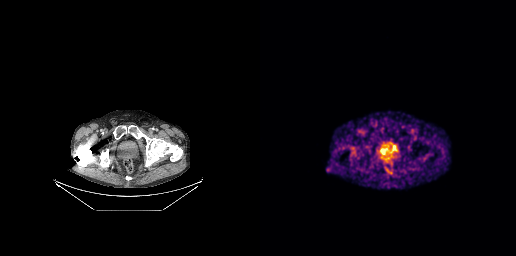
modality: PSMA PET/CT | tracer: [68Ga]Ga-PSMA-11 | view: axial | PET matrix: 256×256
Coordinates are pixels of the whole 516×256 image, on the PET (right) panel. PSMA-avid tumor lesion bounding box (x0,y0,x1,y1): [378,149,390,161].